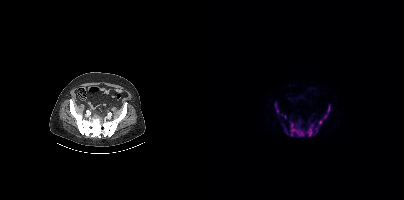
{"modality":"PSMA PET/CT","view":"axial","tracer":"18F","image_size":[404,200],"boxes_on":"pet_panel","coord_format":"x0,y0,x1,y1","partial":true,"lesion_bboxes":[[290,122,313,136],[318,104,330,124],[275,103,278,112],[315,127,317,132]],"small_foci_centers":[[284,116],[286,132],[285,128]]}